Left: CT. Right: PSMA PET, same axial level, 18F-PSMA tracer.
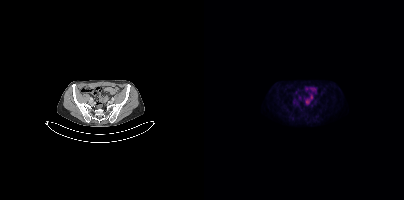
No tumor lesions annotated on this slice.